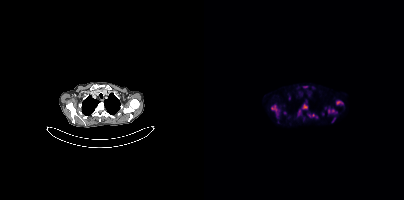
{"modality":"PSMA PET/CT","view":"axial","tracer":"18F","image_size":[404,200],"boxes_on":"pet_panel","coord_format":"x0,y0,x1,y1","partial":true,"lesion_bboxes":[[271,105,279,115],[328,109,337,113],[336,101,342,104],[302,104,307,108],[312,114,317,117],[298,110,300,115]],"small_foci_centers":[[334,119],[309,115]]}